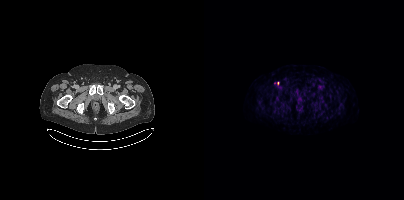
{"modality":"PSMA PET/CT","view":"axial","tracer":"[18F]PSMA-1007","image_size":[404,200],"boxes_on":"pet_panel","coord_format":"x0,y0,x1,y1","lesion_bboxes":[],"small_foci_centers":[[322,86]]}